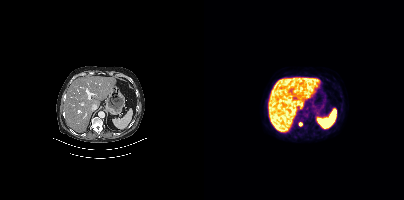
Technique: Left: CT. Right: PSMA PET, same axial level, [18F]PSMA-1007 tracer. slice 252 of 452.
Findings: Coordinates are pixels of the whole 404×200 image, on the PET (right) panel. Small PSMA-avid focus (2 to 4 PET voxels across) near (center x, center y): (300, 124).